Technique: Left: CT. Right: PSMA PET, same axial level, 68Ga tracer. slice position z = -771 mm. PET matrix 256×256, 2.7 mm in-plane voxel size.
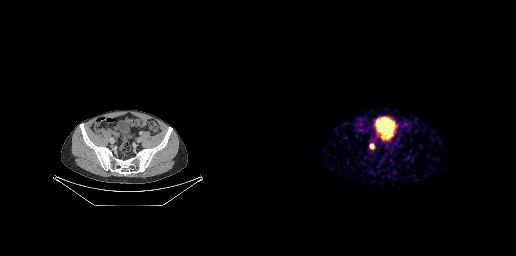
Findings: Coordinates are pixels of the whole 516×256 image, on the PET (right) panel. PSMA-avid tumor lesion bounding box (x0,y0,x1,y1): [370,144,373,148].